Two-panel axial: CT | PSMA PET, 18F-PSMA tracer. Acquired on Siemens Biograph 64-4R TruePoint. Slice position z = -970 mm. PET matrix 168×168, 4.1 mm in-plane voxel size.
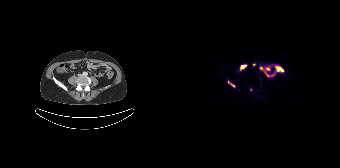
Coordinates are pixels of the whole 340×168 image, on the PET (right) panel. PSMA-avid tumor lesion bounding boxes:
| # | x0 | y0 | x1 | y1 |
|---|---|---|---|---|
| 1 | 228 | 81 | 234 | 87 |
Small PSMA-avid focus (2 to 4 PET voxels across) near (center x, center y): (250, 89).